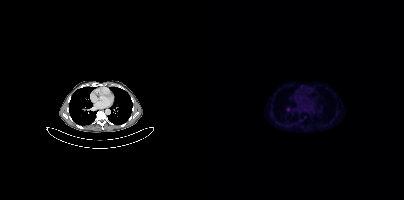
modality: PSMA PET/CT | tracer: 68Ga | view: axial
Coordinates are pixels of the whole 404×200 image, on the PET (right) panel. Small PSMA-avid focus (2 to 4 PET voxels across) near (center x, center y): (287, 109).